- Two-panel axial: CT | PSMA PET, [18F]PSMA-1007 tracer
- slice position z = -726 mm
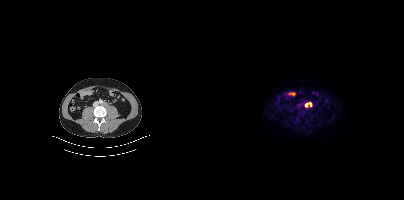
Findings: Coordinates are pixels of the whole 404×200 image, on the PET (right) panel. PSMA-avid tumor lesion bounding box (x0,y0,x1,y1): [305,102,311,107].